modality: PSMA PET/CT | tracer: 18F | view: axial | PET matrix: 200×200
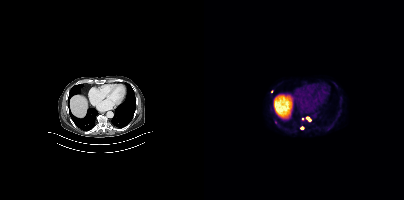
Coordinates are pixels of the whole 404×200 image, on the PET (right) panel. (showing 3 of 5 foci) Small PSMA-avid foci (2 to 4 PET voxels across) near (center x, center y): (308, 118) | (302, 128) | (275, 122).